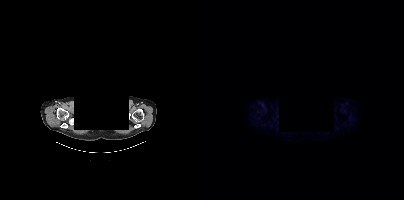
Findings: No PSMA-avid tumor lesions on this slice.
- Two-panel axial: CT | PSMA PET, 18F tracer
- acquired on Siemens Biograph mCT Flow 20
- an anonymization step blacked out a rectangle over the head in this scan